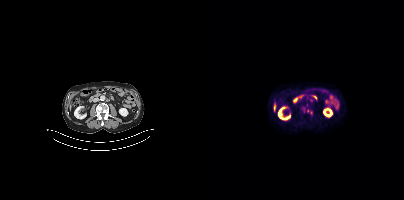
Paired axial CT (left) and PSMA PET (right), 18F-PSMA tracer. Acquired on Siemens Biograph mCT Flow 20. Slice 172 of 423. PET matrix 200×200, 4.1 mm in-plane voxel size. Coordinates are pixels of the whole 404×200 image, on the PET (right) panel. Small PSMA-avid foci (2 to 4 PET voxels across) near (center x, center y): (311, 112); (307, 111).